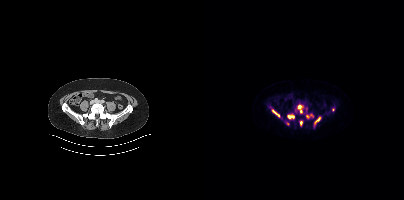
Findings: Coordinates are pixels of the whole 404×200 image, on the PET (right) panel. (showing 7 of 9 foci) PSMA-avid tumor lesion bounding boxes (x1, y1, x2, y2): x1=287 y1=115 x2=294 y2=118; x1=272 y1=110 x2=279 y2=116; x1=315 y1=117 x2=320 y2=122. Small PSMA-avid foci (2 to 4 PET voxels across) near (center x, center y): (299, 106); (301, 122); (333, 109); (300, 111).
Technique: Paired axial CT (left) and PSMA PET (right), [18F]PSMA-1007 tracer. slice position z = -860 mm.